Left: CT. Right: PSMA PET, same axial level, 18F-PSMA tracer. Slice 160 of 263. PET matrix 256×256, 2.7 mm in-plane voxel size.
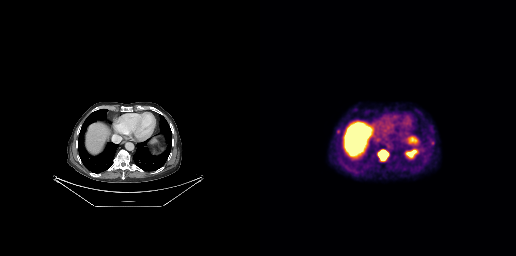
Coordinates are pixels of the whole 516×256 image, on the PET (right) panel. PSMA-avid tumor lesion bounding boxes:
| # | x0 | y0 | x1 | y1 |
|---|---|---|---|---|
| 1 | 378 | 150 | 388 | 160 |